Technique: Left: CT. Right: PSMA PET, same axial level, 68Ga-PSMA tracer. PET matrix 168×168, 4.1 mm in-plane voxel size.
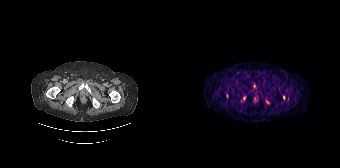
Findings: Coordinates are pixels of the whole 340×168 image, on the PET (right) panel. (showing 3 of 4 foci) Small PSMA-avid foci (2 to 4 PET voxels across) near (center x, center y): (283, 97) | (267, 101) | (244, 98).